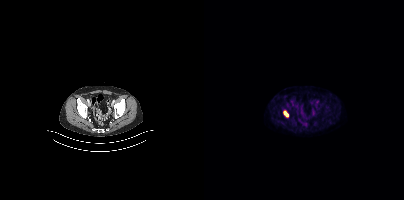
Coordinates are pixels of the whole 404×200 image, on the PET (right) panel. PSMA-avid tumor lesion bounding box (x1, y1, x2, y2): x1=283 y1=111 x2=288 y2=116.